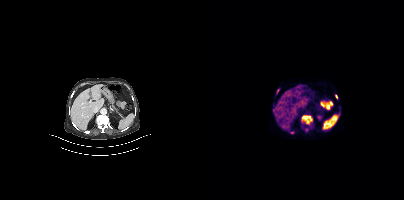
Coordinates are pixels of the whole 404×200 image, on the PET (right) panel. PSMA-avid tumor lesion bounding boxes (partial; 1 more focus not listed):
| # | x0 | y0 | x1 | y1 |
|---|---|---|---|---|
| 1 | 302 | 116 | 312 | 124 |
| 2 | 304 | 127 | 307 | 131 |
| 3 | 276 | 89 | 279 | 93 |
| 4 | 290 | 131 | 294 | 133 |
Small PSMA-avid focus (2 to 4 PET voxels across) near (center x, center y): (336, 96).
Paired axial CT (left) and PSMA PET (right), [68Ga]Ga-PSMA-11 tracer.